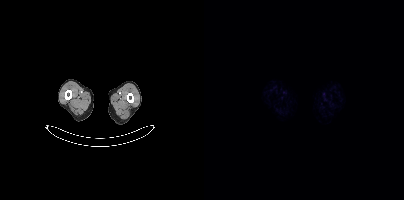
{"modality":"PSMA PET/CT","view":"axial","tracer":"18F-PSMA","image_size":[404,200],"boxes_on":"pet_panel","coord_format":"x0,y0,x1,y1","psma_avid_lesions":false}